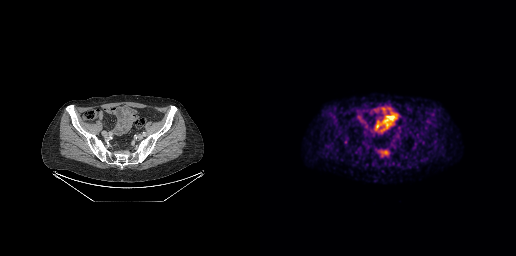
Negative for PSMA-avid disease on this slice.